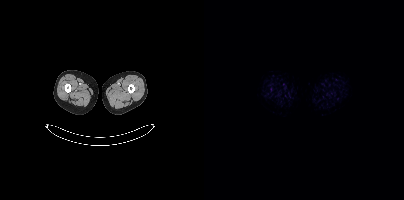
This slice has no annotated PSMA-avid lesion.